Two-panel axial: CT | PSMA PET, [18F]PSMA-1007 tracer. Acquired on Siemens Biograph mCT Flow 20.
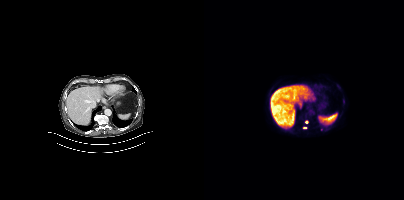
Only PSMA-avid lesion pieces thinner than 2 PET voxels on this slice (not listed).